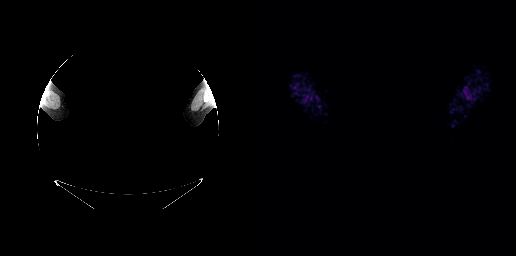
{"modality":"PSMA PET/CT","view":"axial","tracer":"18F-PSMA","image_size":[516,256],"boxes_on":"pet_panel","coord_format":"x0,y0,x1,y1","de-identification":"head region blanked (face removed)","psma_avid_lesions":false}